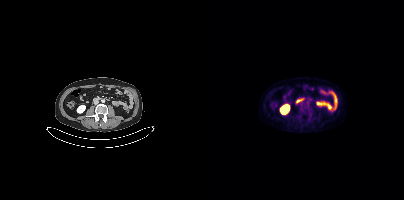
Negative for PSMA-avid disease on this slice.